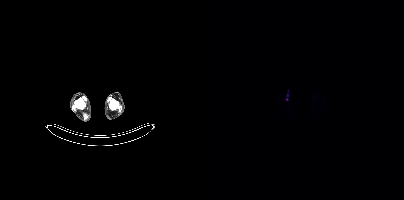
modality: PSMA PET/CT | tracer: 18F-PSMA | view: axial | PET matrix: 200×200
Coordinates are pixels of the whole 404×200 image, on the PET (right) panel. Small PSMA-avid foci (2 to 4 PET voxels across) near (center x, center y): (286, 99) / (287, 95).